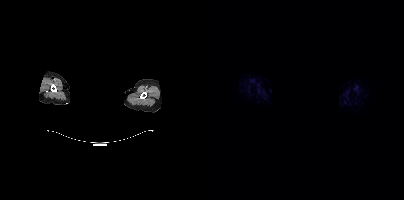
Technique: Two-panel axial: CT | PSMA PET, 18F tracer. slice position z = -49 mm.
Note: Privacy masking over the head, with the pixels inside a rectangle set to black.
Findings: No tumor lesions annotated on this slice.